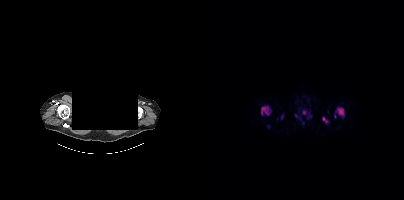
{"image_size":[404,200],"boxes_on":"pet_panel","coord_format":"x0,y0,x1,y1","partial":true,"lesion_bboxes":[[261,105,271,115],[334,107,344,118],[322,116,328,123],[302,110,308,114],[281,114,283,119],[307,115,311,118]],"small_foci_centers":[[296,115],[268,126]],"modality":"PSMA PET/CT","view":"axial","tracer":"18F","deidentification":"head region blanked (face removed)"}